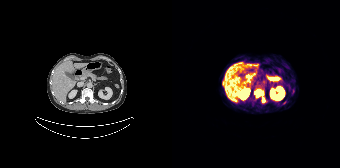
modality: PSMA PET/CT | tracer: 68Ga-PSMA | view: axial | PET matrix: 168×168
Coordinates are pixels of the whole 340×168 image, on the PET (right) panel. PSMA-avid tumor lesion bounding boxes (x0, y0)-(x1, y1): (254, 90)-(263, 97); (262, 98)-(264, 102).